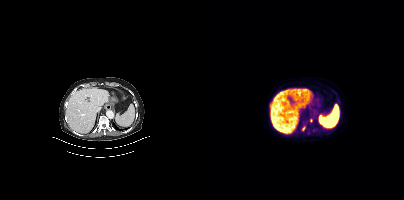
Coordinates are pixels of the whole 404×200 image, on the PET (right) panel. Small PSMA-avid foci (2 to 4 PET voxels across) near (center x, center y): (303, 128), (311, 120), (313, 130), (308, 132).